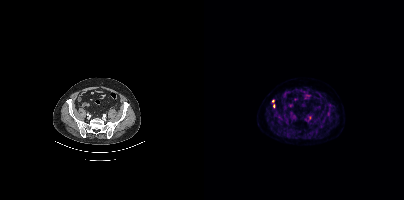
{"image_size":[404,200],"boxes_on":"pet_panel","coord_format":"x0,y0,x1,y1","partial":true,"lesion_bboxes":[],"small_foci_centers":[[310,117]],"modality":"PSMA PET/CT","view":"axial","tracer":"18F"}